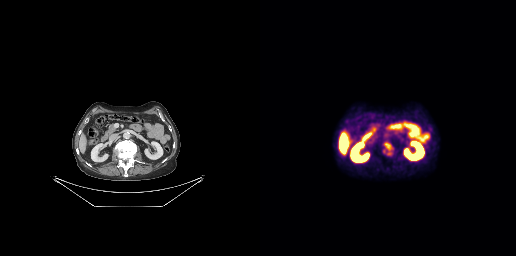
Two-panel axial: CT | PSMA PET, 18F-PSMA tracer. Acquired on GE Discovery 690. Slice 126 of 263. Coordinates are pixels of the whole 516×256 image, on the PET (right) panel. (showing 1 of 2 foci) PSMA-avid tumor lesion bounding box (x0,y0,x1,y1): [384,142,392,154].